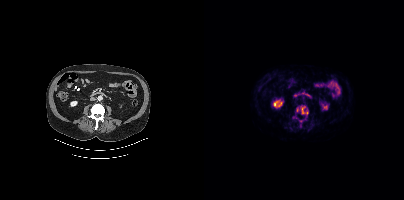
Coordinates are pixels of the whole 404×200 image, on the PET (right) panel. (showing 2 of 3 foci) PSMA-avid tumor lesion bounding box (x1, y1, x2, y2): x1=301 y1=106 x2=308 y2=114. Small PSMA-avid focus (2 to 4 PET voxels across) near (center x, center y): (297, 110).